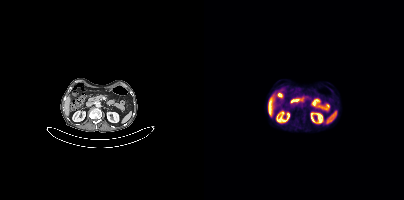
This slice has no annotated PSMA-avid lesion.